Paired axial CT (left) and PSMA PET (right), [18F]PSMA-1007 tracer. Acquired on Siemens Biograph mCT Flow 20.
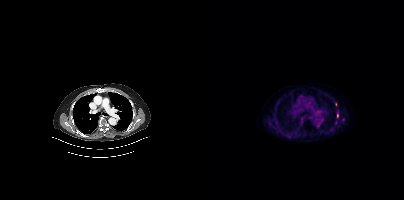
Coordinates are pixels of the whole 404×200 image, on the PET (right) panel. Small PSMA-avid foci (2 to 4 PET voxels across) near (center x, center y): (337, 111) / (335, 104) / (337, 115) / (343, 119).